- Two-panel axial: CT | PSMA PET, 18F tracer
- acquired on Siemens Biograph mCT Flow 20
- slice position z = 1255 mm
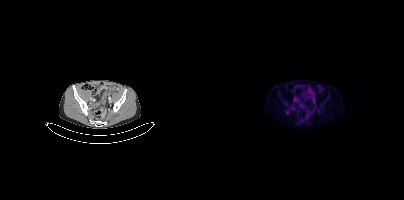
Findings: Coordinates are pixels of the whole 404×200 image, on the PET (right) panel. PSMA-avid tumor lesion bounding box (x0,y0,x1,y1): [285,110,289,115].